- Paired axial CT (left) and PSMA PET (right), 18F tracer
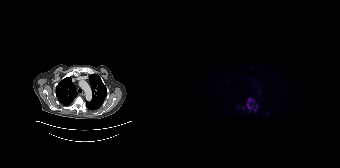
Findings: Coordinates are pixels of the whole 340×168 image, on the PET (right) panel. PSMA-avid tumor lesion bounding box (x0, y0)-(x1, y1): (247, 98)-(254, 109). Small PSMA-avid focus (2 to 4 PET voxels across) near (center x, center y): (256, 105).